Left: CT. Right: PSMA PET, same axial level, 68Ga tracer. PET matrix 200×200, 4.1 mm in-plane voxel size.
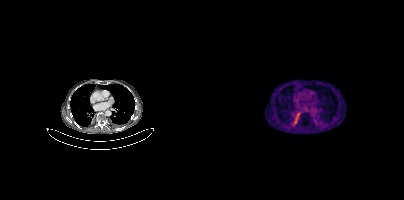
Only PSMA-avid lesion pieces thinner than 2 PET voxels on this slice (not listed).